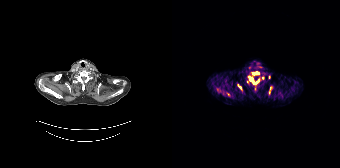
Coordinates are pixels of the whole 340×168 image, on the PET (right) panel. (showing 6 of 12 foci) PSMA-avid tumor lesion bounding boxes (x0,y0,x1,y1): [248,75,253,83] [253,72,258,74]. Small PSMA-avid foci (2 to 4 PET voxels across) near (center x, center y): (228, 94) (258, 81) (262, 77) (240, 87).
modality: PSMA PET/CT | tracer: 68Ga-PSMA | view: axial